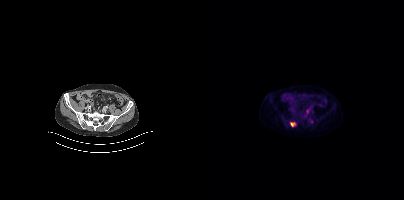
{"modality":"PSMA PET/CT","view":"axial","tracer":"18F-PSMA","image_size":[404,200],"boxes_on":"pet_panel","coord_format":"x0,y0,x1,y1","lesion_bboxes":[[290,122,295,126]]}